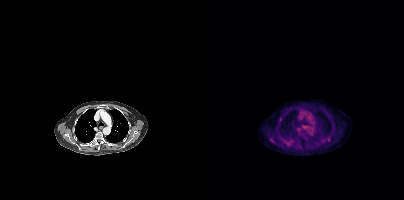
Coordinates are pixels of the whole 404×200 image, on the PET (right) panel. Small PSMA-avid foci (2 to 4 PET voxels across) near (center x, center y): (280, 119) | (329, 139).